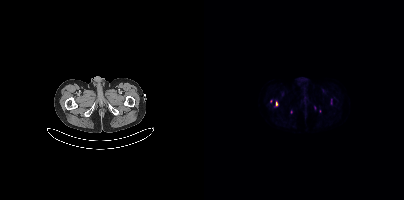
Only PSMA-avid lesion pieces thinner than 2 PET voxels on this slice (not listed).
modality: PSMA PET/CT | tracer: [18F]PSMA-1007 | view: axial | PET matrix: 200×200